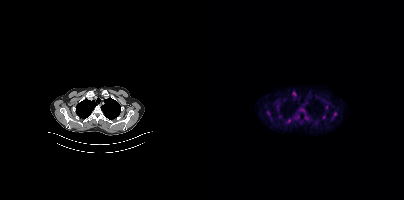
Coordinates are pixels of the whole 404×200 image, on the PET (right) panel. PSMA-avid tumor lesion bounding boxes (x0,y0,x1,y1): [332,112,336,119] [325,105,328,109] [267,111,270,115]. Small PSMA-avid foci (2 to 4 PET voxels across) near (center x, center y): (323, 116) (279, 116) (316, 122).
modality: PSMA PET/CT | tracer: 18F | view: axial